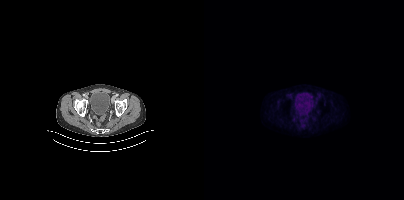
No PSMA-avid tumor lesions on this slice.